- Two-panel axial: CT | PSMA PET, 68Ga-PSMA tracer
- acquired on Siemens Biograph mCT Flow 20
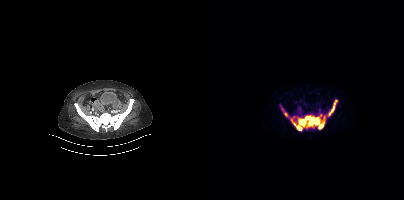
Findings: Coordinates are pixels of the whole 404×200 image, on the PET (right) panel. PSMA-avid tumor lesion bounding boxes (x0,y0,x1,y1): [292,114,325,130] [328,100,337,115] [279,104,289,118].